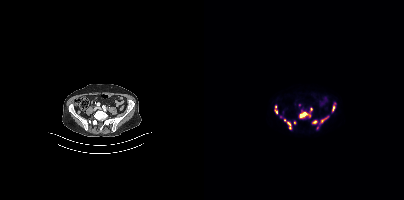
- Paired axial CT (left) and PSMA PET (right), [18F]PSMA-1007 tracer
- slice position z = -762 mm
Findings: Coordinates are pixels of the whole 404×200 image, on the PET (right) panel. PSMA-avid tumor lesion bounding boxes (x0,y0,x1,y1): [300,112,307,117]; [321,117,327,122]; [280,116,285,121]; [275,109,277,113]; [332,106,334,110]. Small PSMA-avid foci (2 to 4 PET voxels across) near (center x, center y): (314, 121); (288, 123); (275, 106); (311, 109); (294, 122); (289, 127).